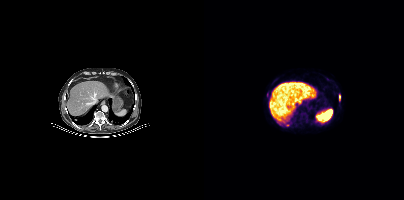
{"modality":"PSMA PET/CT","view":"axial","tracer":"[18F]PSMA-1007","image_size":[404,200],"boxes_on":"pet_panel","coord_format":"x0,y0,x1,y1","lesion_bboxes":[[339,95,340,100]],"small_foci_centers":[[287,125],[267,94]]}